Left: CT. Right: PSMA PET, same axial level, 18F tracer. Acquired on Siemens Biograph mCT Flow 20. Slice position z = -1214 mm.
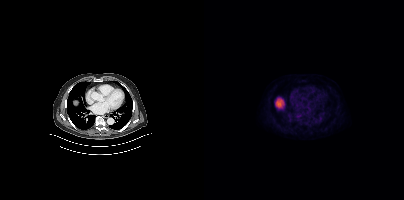
No PSMA-avid tumor lesions on this slice.